Technique: Two-panel axial: CT | PSMA PET, 18F tracer.
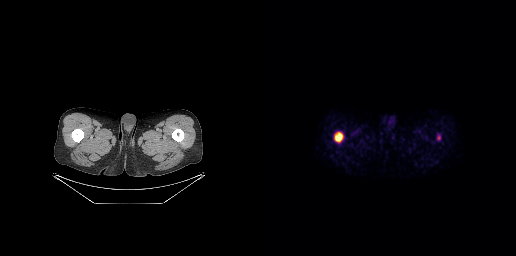
Findings: Coordinates are pixels of the whole 516×256 image, on the PET (right) panel. PSMA-avid tumor lesion bounding box (x0,y0,x1,y1): [334,132,343,142].